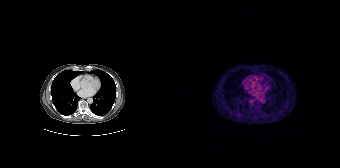
{"modality":"PSMA PET/CT","view":"axial","tracer":"[68Ga]Ga-PSMA-11","image_size":[340,168],"boxes_on":"pet_panel","coord_format":"x0,y0,x1,y1","psma_avid_lesions":false}